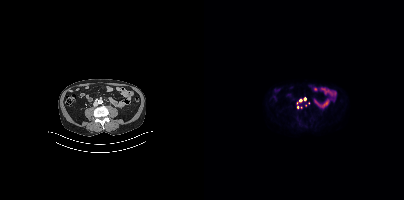
{"modality":"PSMA PET/CT","view":"axial","tracer":"18F-PSMA","image_size":[404,200],"boxes_on":"pet_panel","coord_format":"x0,y0,x1,y1","partial":true,"lesion_bboxes":[],"small_foci_centers":[[304,98]]}